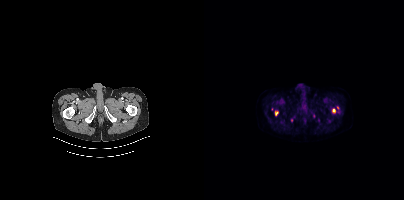
Coordinates are pixels of the whole 404×200 image, on the PET (right) panel. (showing 4 of 6 foci) PSMA-avid tumor lesion bounding boxes (x0,y0,x1,y1): [332,108,335,113] [275,111,278,115]. Small PSMA-avid foci (2 to 4 PET voxels across) near (center x, center y): (291, 120) (337, 107).